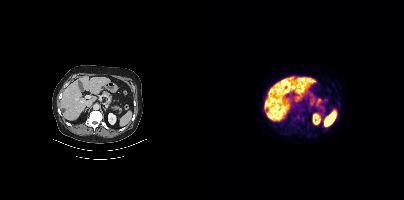
modality: PSMA PET/CT | tracer: 18F-PSMA | view: axial
No PSMA-avid tumor lesions on this slice.